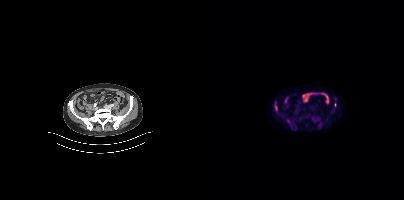
Technique: Two-panel axial: CT | PSMA PET, 18F tracer. acquired on Siemens Biograph mCT Flow 20.
Findings: Coordinates are pixels of the whole 404×200 image, on the PET (right) panel. (showing 2 of 3 foci) PSMA-avid tumor lesion bounding box (x0, y0)-(x1, y1): (275, 105)-(277, 110). Small PSMA-avid focus (2 to 4 PET voxels across) near (center x, center y): (320, 125).